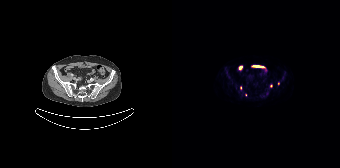
modality: PSMA PET/CT | tracer: 18F-PSMA | view: axial | PET matrix: 168×168
Coordinates are pixels of the whole 340×168 image, on the PET (right) panel. (showing 2 of 4 foci) Small PSMA-avid foci (2 to 4 PET voxels across) near (center x, center y): (240, 88) / (270, 85).